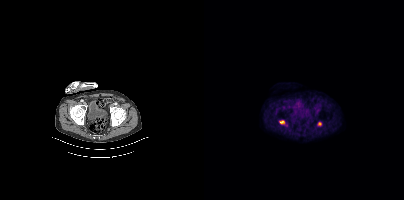
{"modality":"PSMA PET/CT","view":"axial","tracer":"18F-PSMA","image_size":[404,200],"boxes_on":"pet_panel","coord_format":"x0,y0,x1,y1","lesion_bboxes":[[279,120,284,124],[317,121,321,126]]}